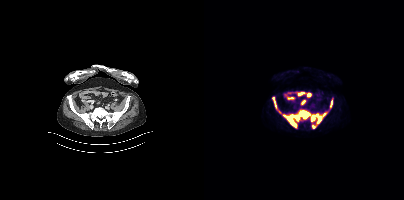
Coordinates are pixels of the whole 404×200 image, on the PET (right) panel. PSMA-avid tumor lesion bounding boxes (x0,y0,x1,y1): [284,110,321,127]; [273,97,276,107]; [330,100,332,106]; [323,112,327,115]. Small PSMA-avid foci (2 to 4 PET voxels across) near (center x, center y): (313, 126); (279, 112).